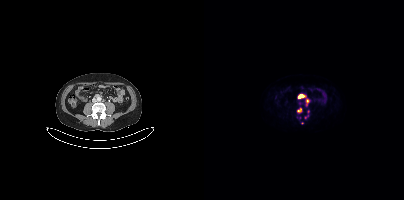
Coordinates are pixels of the whole 404×200 image, on the PET (right) panel. PSMA-avid tumor lesion bounding boxes (x0, y0)-(x1, y1): (298, 94)-(303, 97); (297, 116)-(301, 119); (297, 109)-(301, 112); (304, 115)-(308, 118). Small PSMA-avid foci (2 to 4 PET voxels across) near (center x, center y): (307, 102); (302, 123); (299, 103); (308, 111). Two-panel axial: CT | PSMA PET, [68Ga]Ga-PSMA-11 tracer. Slice position z = -1325 mm.